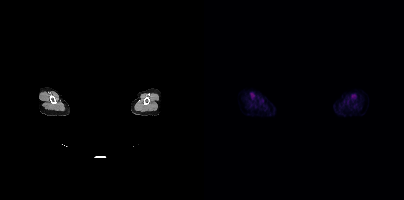
No tumor lesions annotated on this slice.
Any black rectangle over the head is a privacy mask, not anatomy.